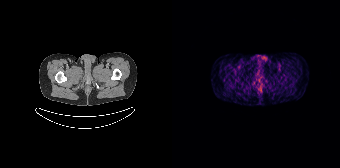
modality: PSMA PET/CT | tracer: 68Ga-PSMA | view: axial
No tumor lesions annotated on this slice.